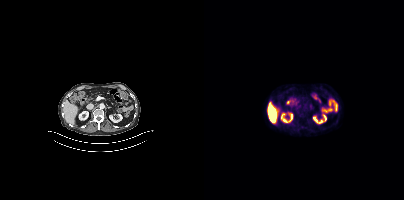
{"image_size":[404,200],"boxes_on":"pet_panel","coord_format":"x0,y0,x1,y1","psma_avid_lesions":false,"modality":"PSMA PET/CT","view":"axial","tracer":"[18F]PSMA-1007"}